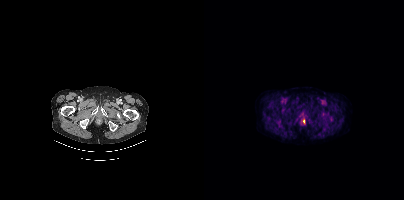
{"modality":"PSMA PET/CT","view":"axial","tracer":"[18F]PSMA-1007","image_size":[404,200],"boxes_on":"pet_panel","coord_format":"x0,y0,x1,y1","psma_avid_lesions":false}